modality: PSMA PET/CT | tracer: [18F]PSMA-1007 | view: axial | PET matrix: 256×256
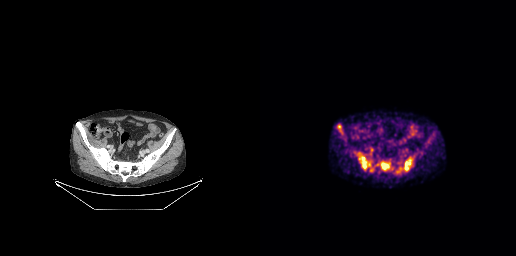
Coordinates are pixels of the whole 516×256 image, on the PET (right) panel. (showing 5 of 6 foci) PSMA-avid tumor lesion bounding boxes (x0, y0)-(x1, y1): (401, 157)-(413, 171); (359, 155)-(370, 169); (380, 161)-(390, 170); (337, 124)-(343, 134). Small PSMA-avid focus (2 to 4 PET voxels across) near (center x, center y): (377, 164).